Head region blanked for anonymization (face removed). Two-panel axial: CT | PSMA PET, 18F-PSMA tracer. PET matrix 200×200, 4.1 mm in-plane voxel size.
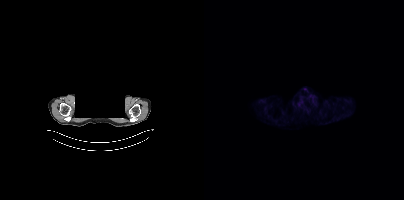
This slice has no annotated PSMA-avid lesion.